Paired axial CT (left) and PSMA PET (right), 18F-PSMA tracer. Acquired on Siemens Biograph mCT Flow 20. Slice position z = -349 mm. PET matrix 200×200, 4.1 mm in-plane voxel size.
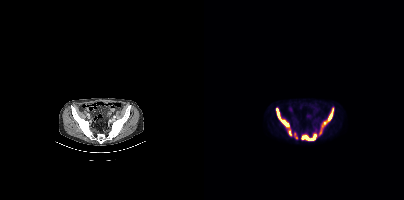
Coordinates are pixels of the whole 404×200 image, on the PET (right) panel. (showing 6 of 7 foci) PSMA-avid tumor lesion bounding boxes (x0,y0,x1,y1): [322,108,333,127]; [282,120,291,135]; [303,134,316,140]; [276,108,280,119]; [319,130,322,135]. Small PSMA-avid focus (2 to 4 PET voxels across) near (center x, center y): (296, 137).